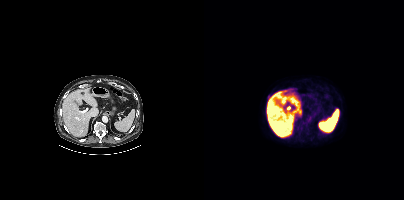
- Two-panel axial: CT | PSMA PET, [18F]PSMA-1007 tracer
- slice position z = -640 mm
- PET matrix 200×200, 4.1 mm in-plane voxel size
Findings: Coordinates are pixels of the whole 404×200 image, on the PET (right) panel. Small PSMA-avid focus (2 to 4 PET voxels across) near (center x, center y): (269, 96).